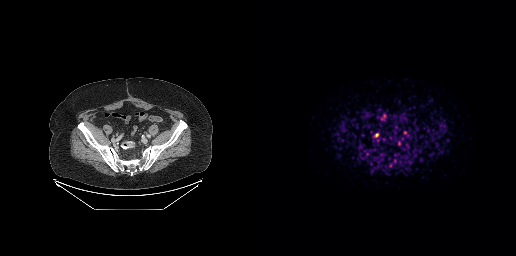
Negative for PSMA-avid disease on this slice.